Technique: Two-panel axial: CT | PSMA PET, 18F-PSMA tracer. acquired on Siemens Biograph mCT Flow 20.
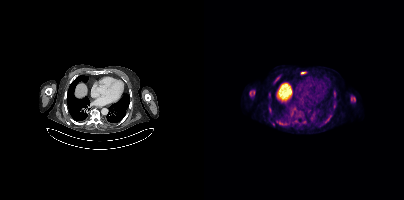
Findings: Coordinates are pixels of the whole 404×200 image, on the PET (right) panel. PSMA-avid tumor lesion bounding boxes (x1, y1, x2, y2): x1=249 y1=90 x2=255 y2=96 | x1=351 y1=96 x2=355 y2=101 | x1=326 y1=116 x2=330 y2=121 | x1=276 y1=121 x2=280 y2=124 | x1=333 y1=93 x2=335 y2=98 | x1=301 y1=72 x2=305 y2=73. Small PSMA-avid foci (2 to 4 PET voxels across) near (center x, center y): (277, 78) | (269, 107) | (273, 124).